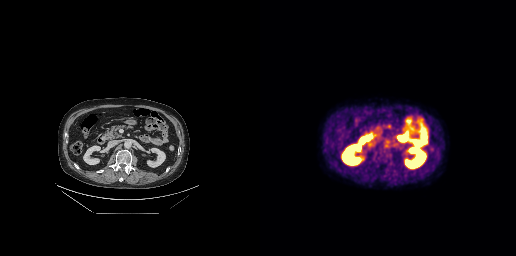
{"modality":"PSMA PET/CT","view":"axial","tracer":"18F","image_size":[516,256],"boxes_on":"pet_panel","coord_format":"x0,y0,x1,y1","psma_avid_lesions":false}